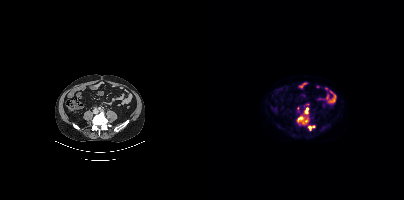
modality: PSMA PET/CT | tracer: [18F]PSMA-1007 | view: axial
Coordinates are pixels of the whole 404×200 image, on the PET (right) panel. (showing 3 of 5 foci) PSMA-avid tumor lesion bounding boxes (x1, y1, x2, y2): x1=297 y1=116 x2=308 y2=123; x1=304 y1=107 x2=308 y2=114; x1=308 y1=125 x2=314 y2=130.